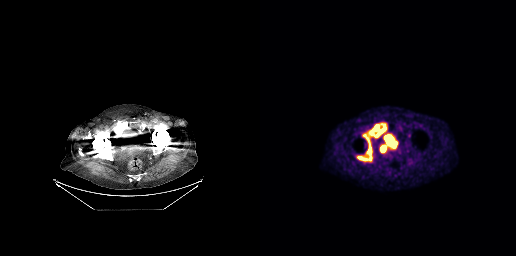
- Paired axial CT (left) and PSMA PET (right), [18F]PSMA-1007 tracer
- PET matrix 256×256, 2.7 mm in-plane voxel size
Findings: Coordinates are pixels of the whole 516×256 image, on the PET (right) panel. PSMA-avid tumor lesion bounding boxes (x0, y0)-(x1, y1): (357, 136)-(371, 160) | (370, 124)-(379, 135) | (375, 125)-(386, 137).